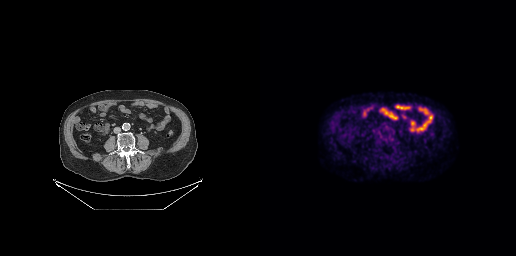
This slice has no annotated PSMA-avid lesion.
modality: PSMA PET/CT | tracer: 18F-PSMA | view: axial